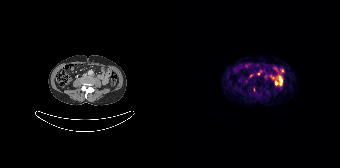
Coordinates are pixels of the whole 340×168 image, on the PET (right) panel. PSMA-avid tumor lesion bounding box (x0,y0,x1,y1): [253,87,255,91]. Small PSMA-avid focus (2 to 4 PET voxels across) near (center x, center y): (258, 73).